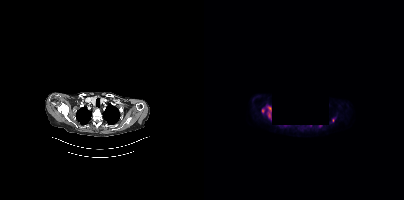
Coordinates are pixels of the whole 404×200 image, on the PET (right) panel. PSMA-avid tumor lesion bounding boxes (x1, y1, x2, y2): x1=266 y1=105 x2=271 y2=120 / x1=262 y1=108 x2=264 y2=113 / x1=318 y1=125 x2=322 y2=127. Small PSMA-avid foci (2 to 4 PET voxels across) near (center x, center y): (333, 119) / (310, 125).
modality: PSMA PET/CT | tracer: [18F]PSMA-1007 | view: axial | PET matrix: 200×200 | redaction: rectangular block set to black